Technique: Two-panel axial: CT | PSMA PET, 18F tracer. acquired on Siemens Biograph mCT Flow 20. slice position z = -128 mm.
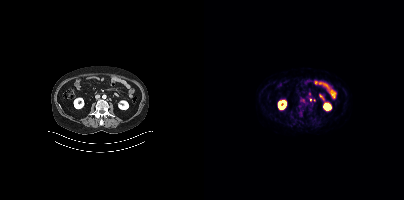
Findings: Coordinates are pixels of the whole 404×200 image, on the PET (right) panel. Small PSMA-avid foci (2 to 4 PET voxels across) near (center x, center y): (310, 99) (314, 100).